Two-panel axial: CT | PSMA PET, [18F]PSMA-1007 tracer. PET matrix 200×200, 4.1 mm in-plane voxel size.
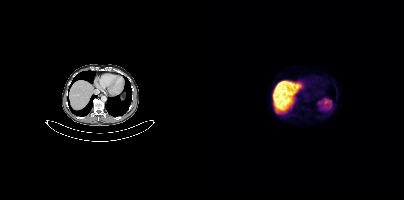
This slice has no annotated PSMA-avid lesion.